- Two-panel axial: CT | PSMA PET, 18F-PSMA tracer
- acquired on Siemens Biograph mCT Flow 20
- slice position z = 366 mm
- PET matrix 200×200, 4.1 mm in-plane voxel size
- de-identified by setting a box covering the face to black before release
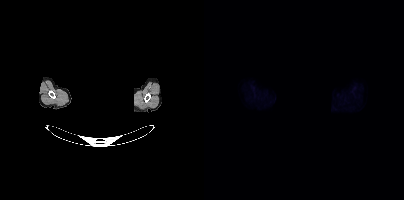
Findings: No PSMA-avid tumor lesions on this slice.